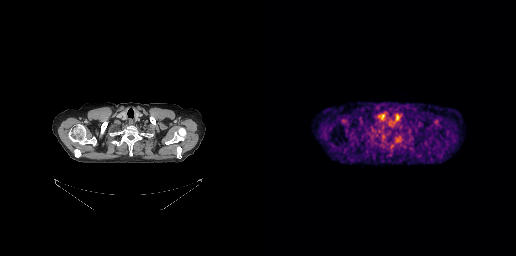
Left: CT. Right: PSMA PET, same axial level, 18F tracer. PET matrix 256×256, 2.7 mm in-plane voxel size. No PSMA-avid tumor lesions on this slice.